modality: PSMA PET/CT | tracer: [18F]PSMA-1007 | view: axial
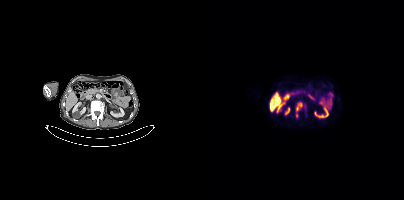
Coordinates are pixels of the whole 404×200 image, on the PET (right) panel. PSMA-avid tumor lesion bounding box (x0,y0,x1,y1): [296,102,302,111]. Small PSMA-avid focus (2 to 4 PET voxels across) near (center x, center y): (296, 115).